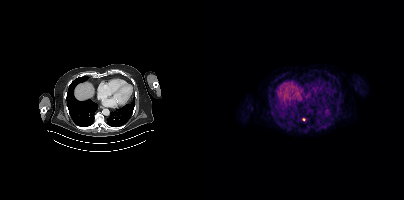
{"modality":"PSMA PET/CT","view":"axial","tracer":"[68Ga]Ga-PSMA-11","image_size":[404,200],"boxes_on":"pet_panel","coord_format":"x0,y0,x1,y1","lesion_bboxes":[],"small_foci_centers":[[303,119]]}